- Left: CT. Right: PSMA PET, same axial level, 68Ga-PSMA tracer
- PET matrix 200×200, 4.1 mm in-plane voxel size
- a rectangle over the head was blacked out to remove identifiable facial features
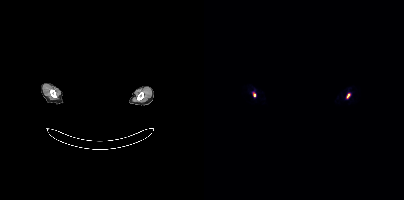
Findings: Coordinates are pixels of the whole 404×200 image, on the PET (right) panel. PSMA-avid tumor lesion bounding box (x0, y0)-(x1, y1): (347, 93)-(349, 98). Small PSMA-avid focus (2 to 4 PET voxels across) near (center x, center y): (254, 94).